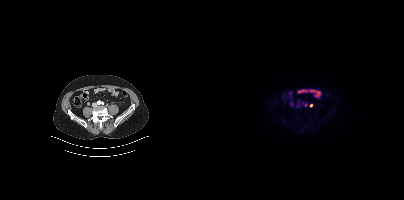
Coordinates are pixels of the whole 404×200 image, on the PET (right) panel. Small PSMA-avid focus (2 to 4 PET voxels across) near (center x, center y): (311, 105). Two-panel axial: CT | PSMA PET, 18F tracer. Acquired on Siemens Biograph mCT Flow 20. PET matrix 200×200, 4.1 mm in-plane voxel size.